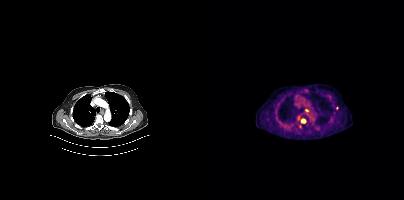
modality: PSMA PET/CT | tracer: 18F-PSMA | view: axial | PET matrix: 200×200
Coordinates are pixels of the whole 404×200 image, on the PET (right) panel. (showing 3 of 4 foci) PSMA-avid tumor lesion bounding box (x0, y0)-(x1, y1): (301, 119)-(306, 123). Small PSMA-avid foci (2 to 4 PET voxels across) near (center x, center y): (306, 110) | (336, 108).